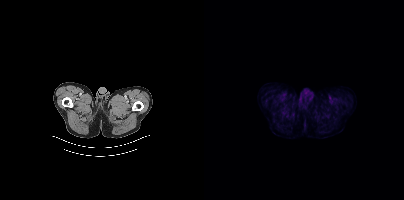
- Paired axial CT (left) and PSMA PET (right), 18F-PSMA tracer
- acquired on Siemens Biograph mCT Flow 20
- slice 51 of 442
- PET matrix 200×200, 4.1 mm in-plane voxel size
Findings: No tumor lesions annotated on this slice.